modality: PSMA PET/CT | tracer: 68Ga | view: axial | PET matrix: 256×256
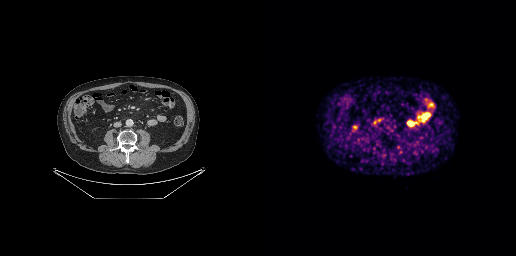
Only PSMA-avid lesion pieces thinner than 2 PET voxels on this slice (not listed).